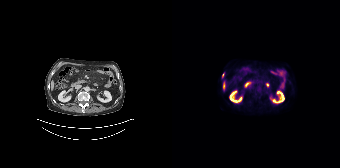
{"modality":"PSMA PET/CT","view":"axial","tracer":"18F","image_size":[340,168],"boxes_on":"pet_panel","coord_format":"x0,y0,x1,y1","partial":true,"lesion_bboxes":[]}